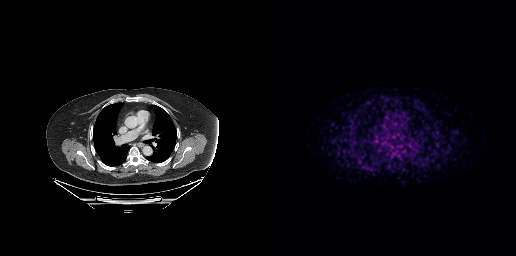
No tumor lesions annotated on this slice.